Technique: Paired axial CT (left) and PSMA PET (right), 18F tracer. slice position z = 450 mm.
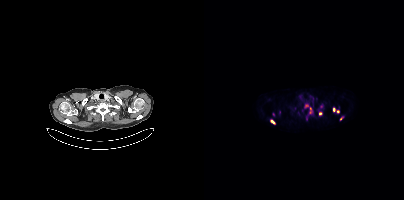
Findings: Coordinates are pixels of the whole 404×200 image, on the PET (right) panel. (showing 8 of 9 foci) PSMA-avid tumor lesion bounding box (x0,y0,x1,y1): [309,107,311,113]. Small PSMA-avid foci (2 to 4 PET voxels across) near (center x, center y): (306, 105), (272, 121), (337, 111), (341, 118), (333, 109), (320, 113), (321, 106).